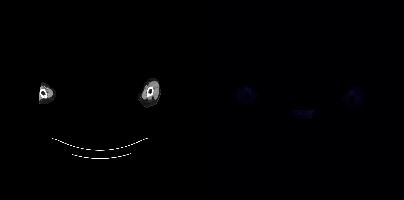
Technique: Two-panel axial: CT | PSMA PET, 68Ga tracer. PET matrix 200×200, 4.1 mm in-plane voxel size.
Note: The face region was removed for patient privacy by blanking a rectangle over the head.
Findings: No tumor lesions annotated on this slice.